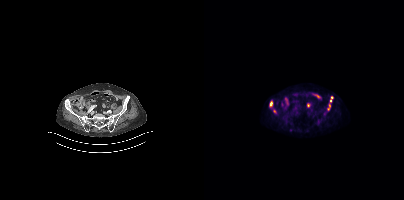
modality: PSMA PET/CT | tracer: 18F-PSMA | view: axial | PET matrix: 200×200
Coordinates are pixels of the whole 404×200 image, on the PET (right) panel. PSMA-avid tumor lesion bounding boxes (x1, y1, x2, y2): x1=327 y1=96 x2=333 y2=110 / x1=269 y1=100 x2=273 y2=107. Small PSMA-avid focus (2 to 4 PET voxels across) near (center x, center y): (274, 110).